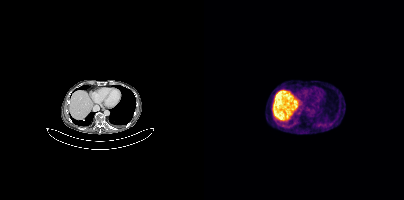
Technique: Left: CT. Right: PSMA PET, same axial level, [68Ga]Ga-PSMA-11 tracer. acquired on Siemens Biograph mCT Flow 20. slice position z = -696 mm.
Findings: Negative for PSMA-avid disease on this slice.